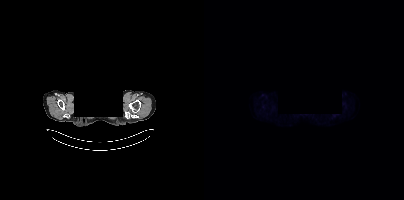
Technique: Two-panel axial: CT | PSMA PET, 18F-PSMA tracer.
Note: A rectangular block over the head has been blanked out for de-identification.
Findings: Negative for PSMA-avid disease on this slice.